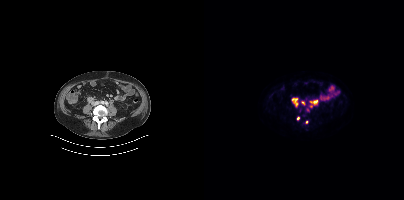
Left: CT. Right: PSMA PET, same axial level, 18F tracer. Acquired on Siemens Biograph mCT Flow 20. Slice 158 of 444.
Coordinates are pixels of the whole 404×200 image, on the PET (right) panel. PSMA-avid tumor lesion bounding boxes (partial; 1 more focus not listed):
| # | x0 | y0 | x1 | y1 |
|---|---|---|---|---|
| 1 | 292 | 98 | 297 | 106 |
| 2 | 310 | 100 | 317 | 104 |
| 3 | 301 | 101 | 305 | 103 |
Small PSMA-avid foci (2 to 4 PET voxels across) near (center x, center y): (298, 118); (306, 122).